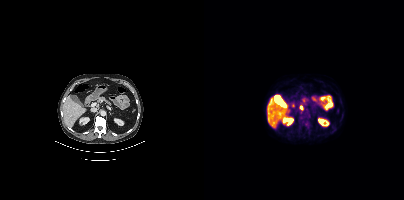
Coordinates are pixels of the whole 404×200 image, on the PET (right) panel. Small PSMA-avid focus (2 to 4 PET voxels across) near (center x, center y): (301, 107). Paired axial CT (left) and PSMA PET (right), [18F]PSMA-1007 tracer. Slice position z = -1267 mm. PET matrix 200×200, 4.1 mm in-plane voxel size.